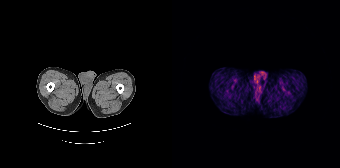
No tumor lesions annotated on this slice.